- Paired axial CT (left) and PSMA PET (right), 18F-PSMA tracer
- slice 288 of 429
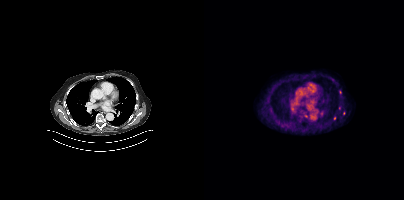
Findings: Coordinates are pixels of the whole 404×200 image, on the PET (right) panel. (showing 2 of 4 foci) Small PSMA-avid foci (2 to 4 PET voxels across) near (center x, center y): (306, 116) (334, 118).